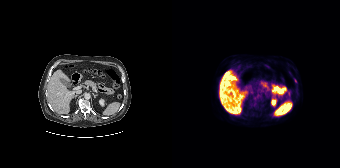
modality: PSMA PET/CT | tracer: 18F | view: axial
Coordinates are pixels of the whole 340×168 image, on the PET (right) panel. Small PSMA-avid focus (2 to 4 PET voxels across) near (center x, center y): (295, 80).